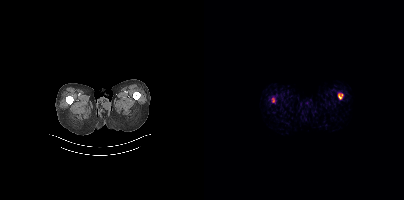
modality: PSMA PET/CT | tracer: [68Ga]Ga-PSMA-11 | view: axial
No PSMA-avid tumor lesions on this slice.